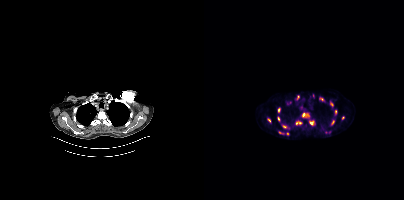
Findings: Coordinates are pixels of the whole 404×200 image, on the PET (right) panel. (showing 15 of 16 foci) PSMA-avid tumor lesion bounding boxes (x0, y0)-(x1, y1): (302, 113)-(309, 117) / (295, 120)-(301, 125) / (309, 121)-(314, 125) / (282, 125)-(287, 128) / (296, 95)-(299, 100) / (278, 108)-(280, 112) / (277, 116)-(280, 121) / (267, 118)-(270, 122) / (279, 131)-(284, 134) / (330, 102)-(333, 106) / (332, 120)-(334, 124). Small PSMA-avid foci (2 to 4 PET voxels across) near (center x, center y): (335, 111) / (322, 99) / (343, 118) / (313, 95).
Technique: Two-panel axial: CT | PSMA PET, [18F]PSMA-1007 tracer. slice position z = -314 mm.